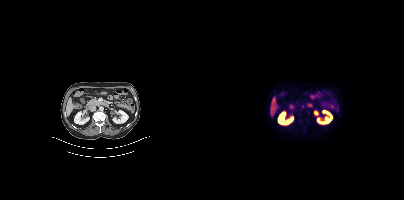
{"modality":"PSMA PET/CT","view":"axial","tracer":"18F-PSMA","image_size":[404,200],"boxes_on":"pet_panel","coord_format":"x0,y0,x1,y1","psma_avid_lesions":false}